Two-panel axial: CT | PSMA PET, [18F]PSMA-1007 tracer.
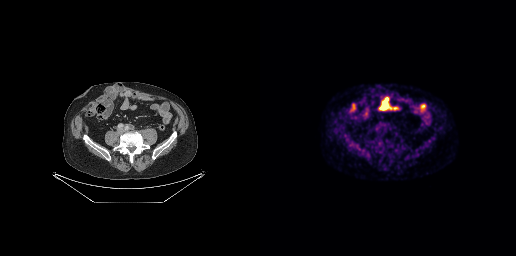
This slice has no annotated PSMA-avid lesion.